Left: CT. Right: PSMA PET, same axial level, 18F-PSMA tracer. Acquired on Siemens Biograph mCT Flow 20. Slice 285 of 454. PET matrix 200×200, 4.1 mm in-plane voxel size.
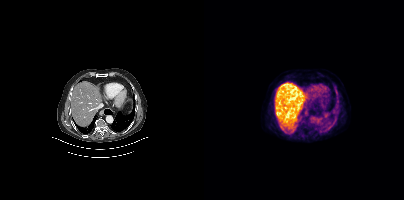
No tumor lesions annotated on this slice.